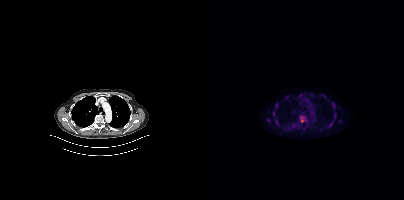
Two-panel axial: CT | PSMA PET, 18F-PSMA tracer. Acquired on Siemens Biograph mCT Flow 20. Slice position z = -341 mm. PET matrix 200×200, 4.1 mm in-plane voxel size. Coordinates are pixels of the whole 404×200 image, on the PET (right) panel. (showing 6 of 7 foci) PSMA-avid tumor lesion bounding boxes (x1, y1, x2, y2): x1=333 y1=103 x2=334 y2=108; x1=334 y1=113 x2=335 y2=117. Small PSMA-avid foci (2 to 4 PET voxels across) near (center x, center y): (273, 113); (277, 122); (276, 105); (268, 120).